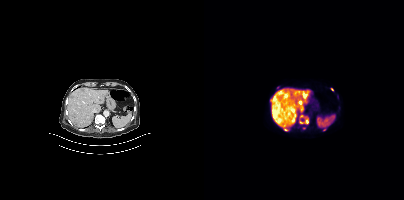
{"modality":"PSMA PET/CT","view":"axial","tracer":"18F-PSMA","image_size":[404,200],"boxes_on":"pet_panel","coord_format":"x0,y0,x1,y1","lesion_bboxes":[[305,118,308,124],[300,115,304,118],[272,114,275,118],[284,128,288,130]],"small_foci_centers":[[300,122],[332,89],[304,128]]}